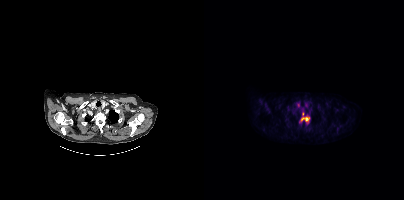
Left: CT. Right: PSMA PET, same axial level, 18F-PSMA tracer. Acquired on Siemens Biograph mCT Flow 20. Slice position z = -418 mm.
Coordinates are pixels of the whole 404×200 image, on the PET (right) panel. PSMA-avid tumor lesion bounding boxes:
| # | x0 | y0 | x1 | y1 |
|---|---|---|---|---|
| 1 | 301 | 116 | 309 | 122 |
Small PSMA-avid focus (2 to 4 PET voxels across) near (center x, center y): (302, 114).